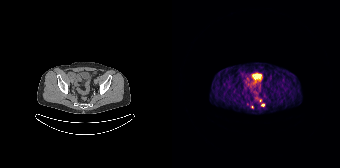
Technique: Paired axial CT (left) and PSMA PET (right), [68Ga]Ga-PSMA-11 tracer. slice 54 of 195.
Findings: Coordinates are pixels of the whole 340×168 image, on the PET (right) panel. (showing 3 of 4 foci) Small PSMA-avid foci (2 to 4 PET voxels across) near (center x, center y): (262, 104), (247, 104), (260, 101).